de-identification: facial region redacted | modality: PSMA PET/CT | tracer: 68Ga-PSMA | view: axial
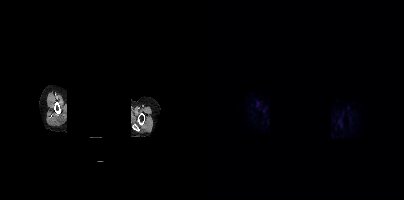
No PSMA-avid tumor lesions on this slice.